Two-panel axial: CT | PSMA PET, 18F-PSMA tracer.
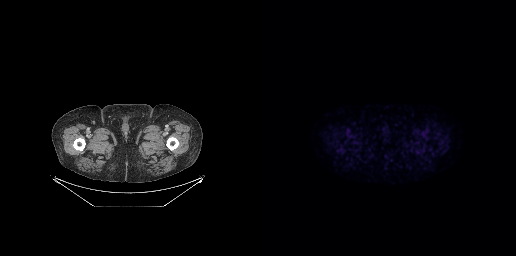
This slice has no annotated PSMA-avid lesion.